Facial anatomy redacted by setting a rectangular region of the head to black.
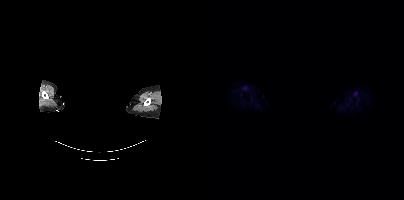
This slice has no annotated PSMA-avid lesion.